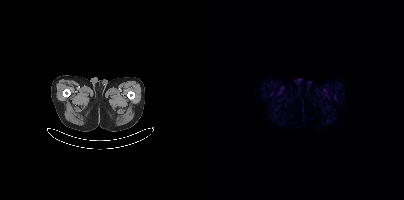
{"modality":"PSMA PET/CT","view":"axial","tracer":"18F-PSMA","image_size":[404,200],"boxes_on":"pet_panel","coord_format":"x0,y0,x1,y1","psma_avid_lesions":false}